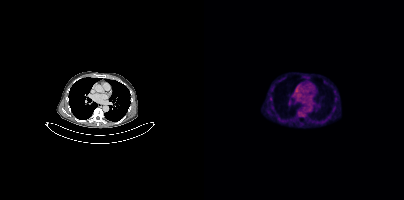
Two-panel axial: CT | PSMA PET, [18F]PSMA-1007 tracer. Slice 265 of 417. Coordinates are pixels of the whole 404×200 image, on the PET (right) panel. Small PSMA-avid focus (2 to 4 PET voxels across) near (center x, center y): (271, 98).